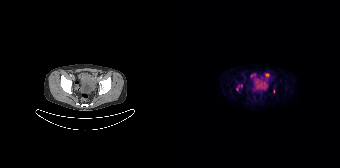
{"modality":"PSMA PET/CT","view":"axial","tracer":"18F-PSMA","image_size":[340,168],"boxes_on":"pet_panel","coord_format":"x0,y0,x1,y1","lesion_bboxes":[[236,85,242,90],[273,89,275,93]]}